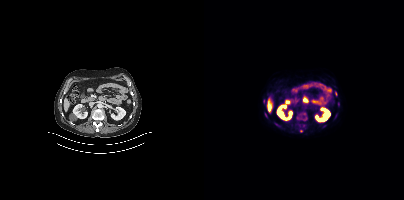
Coordinates are pixels of the whole 404×200 image, on the PET (right) panel. (showing 1 of 3 foci) Small PSMA-avid focus (2 to 4 PET voxels across) near (center x, center y): (335, 93).